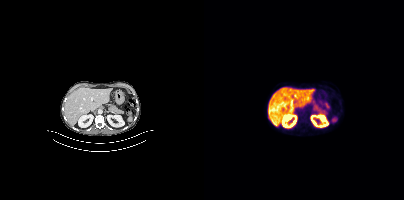
{"image_size":[404,200],"boxes_on":"pet_panel","coord_format":"x0,y0,x1,y1","psma_avid_lesions":false,"modality":"PSMA PET/CT","view":"axial","tracer":"18F"}